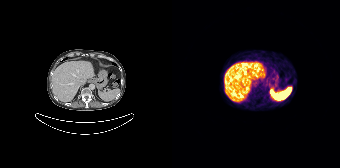
No tumor lesions annotated on this slice. Two-panel axial: CT | PSMA PET, 68Ga-PSMA tracer. Acquired on Siemens Biograph 64-4R TruePoint.